- Two-panel axial: CT | PSMA PET, [18F]PSMA-1007 tracer
- acquired on Siemens Biograph mCT Flow 20
- slice position z = -1467 mm
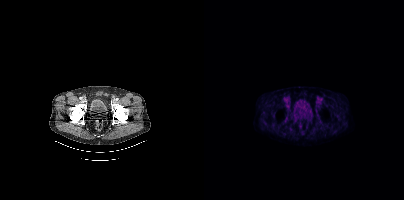
Findings: This slice has no annotated PSMA-avid lesion.